- Left: CT. Right: PSMA PET, same axial level, 18F tracer
- head region blanked for anonymization (face removed)
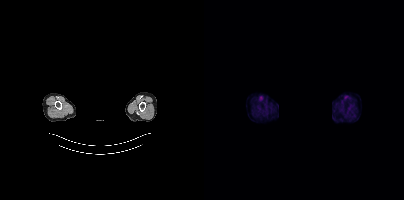
Findings: This slice has no annotated PSMA-avid lesion.